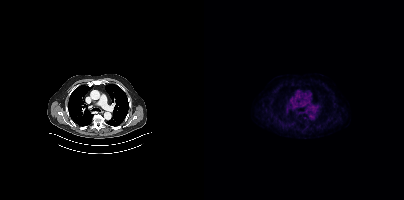
{"image_size":[404,200],"boxes_on":"pet_panel","coord_format":"x0,y0,x1,y1","psma_avid_lesions":false,"modality":"PSMA PET/CT","view":"axial","tracer":"18F"}